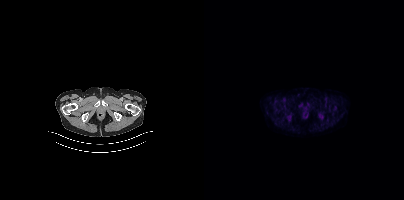
Two-panel axial: CT | PSMA PET, 18F-PSMA tracer. Slice position z = -782 mm. PET matrix 200×200, 4.1 mm in-plane voxel size. No tumor lesions annotated on this slice.